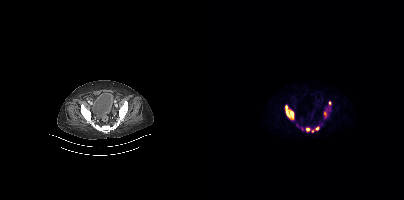
modality: PSMA PET/CT | tracer: [68Ga]Ga-PSMA-11 | view: axial | PET matrix: 200×200
No PSMA-avid tumor lesions on this slice.